Technique: Paired axial CT (left) and PSMA PET (right), [18F]PSMA-1007 tracer.
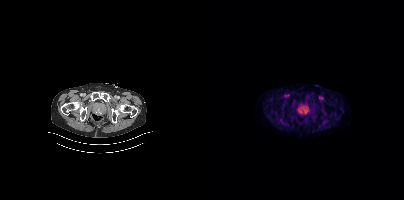
Findings: Coordinates are pixels of the whole 404×200 image, on the PET (right) panel. PSMA-avid tumor lesion bounding box (x1, y1, x2, y2): x1=297 y1=104 x2=310 y2=115.